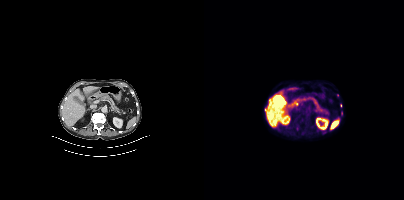
Paired axial CT (left) and PSMA PET (right), [18F]PSMA-1007 tracer. Acquired on Siemens Biograph mCT Flow 20. PET matrix 200×200, 4.1 mm in-plane voxel size. Coordinates are pixels of the whole 404×200 image, on the PET (right) panel. (showing 2 of 5 foci) Small PSMA-avid foci (2 to 4 PET voxels across) near (center x, center y): (341, 113) (265, 109).